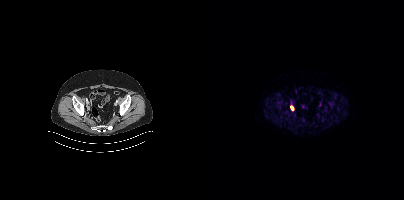
Coordinates are pixels of the whole 404×200 image, on the PET (right) panel. PSMA-avid tumor lesion bounding box (x1, y1, x2, y2): x1=290 y1=105 x2=294 y2=110.